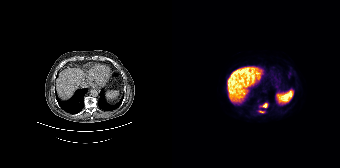
Coordinates are pixels of the whole 340×168 image, on the PET (right) panel. PSMA-avid tumor lesion bounding boxes (x1, y1, x2, y2): x1=260 y1=103 x2=268 y2=107 | x1=258 y1=110 x2=264 y2=113.